- Left: CT. Right: PSMA PET, same axial level, 18F-PSMA tracer
- PET matrix 200×200, 4.1 mm in-plane voxel size
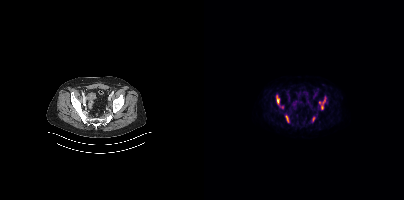
Findings: Coordinates are pixels of the whole 404×200 image, on the PET (right) panel. PSMA-avid tumor lesion bounding boxes (x0,y0,x1,y1): [321,97,325,109]; [276,95,279,103]; [286,116,288,122]. Small PSMA-avid foci (2 to 4 PET voxels across) near (center x, center y): (313, 118); (319, 102).